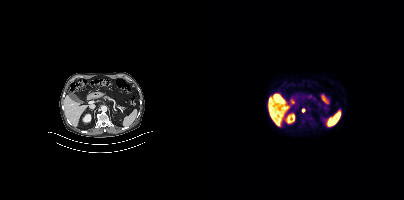
Technique: Left: CT. Right: PSMA PET, same axial level, [18F]PSMA-1007 tracer. slice 226 of 421. PET matrix 200×200, 4.1 mm in-plane voxel size.
Findings: Coordinates are pixels of the whole 404×200 image, on the PET (right) panel. Small PSMA-avid focus (2 to 4 PET voxels across) near (center x, center y): (303, 110).